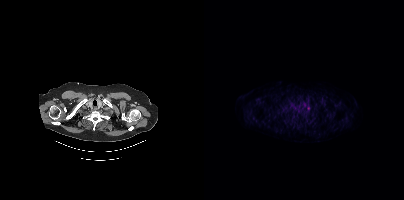
Two-panel axial: CT | PSMA PET, 18F tracer. Slice position z = -913 mm. Coordinates are pixels of the whole 404×200 image, on the PET (right) panel. Small PSMA-avid focus (2 to 4 PET voxels across) near (center x, center y): (308, 108).